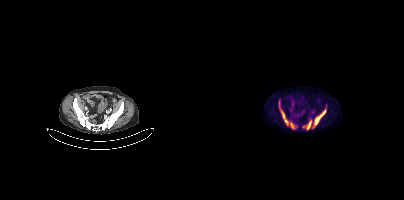
Coordinates are pixels of the whole 404×200 image, on the PET (right) panel. (showing 4 of 5 foci) PSMA-avid tumor lesion bounding boxes (x0, y0)-(x1, y1): (314, 106)-(326, 126); (279, 100)-(288, 125); (290, 122)-(296, 129); (307, 120)-(311, 129).